modality: PSMA PET/CT | tracer: 18F-PSMA | view: axial | de-identification: head region blacked out before release
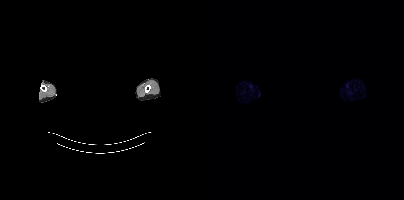
No tumor lesions annotated on this slice.